Technique: Left: CT. Right: PSMA PET, same axial level, 18F-PSMA tracer. slice position z = -776 mm.
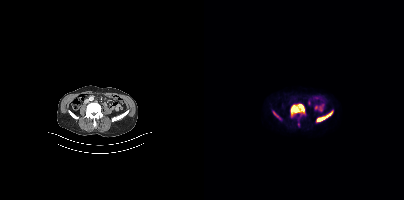
Findings: Coordinates are pixels of the whole 404×200 image, on the PET (right) panel. (showing 3 of 4 foci) PSMA-avid tumor lesion bounding boxes (x0, y0)-(x1, y1): (290, 103)-(305, 116) | (316, 112)-(332, 121) | (273, 112)-(278, 116).